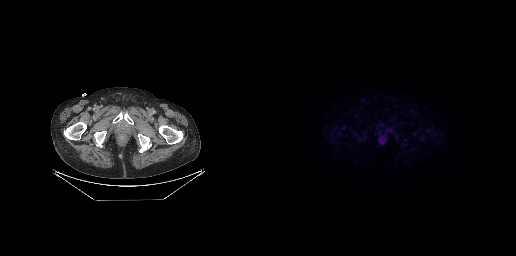
No tumor lesions annotated on this slice. Left: CT. Right: PSMA PET, same axial level, [18F]PSMA-1007 tracer. Slice 68 of 299. PET matrix 256×256, 2.7 mm in-plane voxel size.